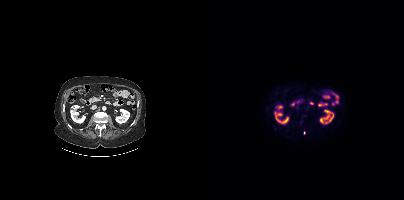
{"image_size":[404,200],"boxes_on":"pet_panel","coord_format":"x0,y0,x1,y1","partial":true,"lesion_bboxes":[],"modality":"PSMA PET/CT","view":"axial","tracer":"[18F]PSMA-1007"}